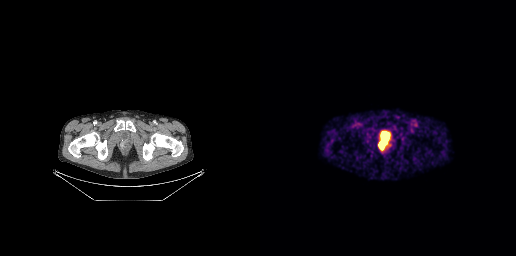
Paired axial CT (left) and PSMA PET (right), [68Ga]Ga-PSMA-11 tracer. Acquired on GE Discovery 690.
Coordinates are pixels of the whole 516×256 image, on the PET (right) panel. PSMA-avid tumor lesion bounding boxes:
| # | x0 | y0 | x1 | y1 |
|---|---|---|---|---|
| 1 | 378 | 140 | 387 | 149 |